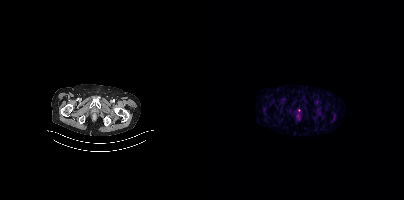
{"image_size":[404,200],"boxes_on":"pet_panel","coord_format":"x0,y0,x1,y1","psma_avid_lesions":false,"modality":"PSMA PET/CT","view":"axial","tracer":"68Ga-PSMA"}